Two-panel axial: CT | PSMA PET, 68Ga tracer. PET matrix 200×200, 4.1 mm in-plane voxel size. Facial anatomy redacted by setting a rectangular region of the head to black.
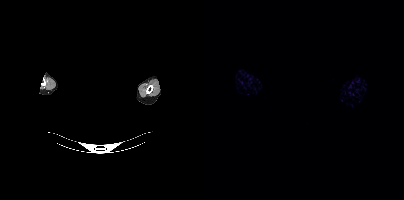
Negative for PSMA-avid disease on this slice.